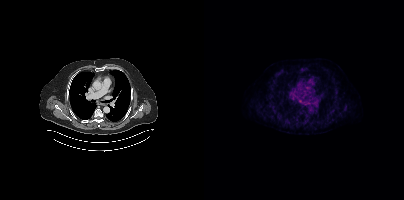
Coordinates are pixels of the whole 404×200 image, on the PET (right) panel. PSMA-avid tumor lesion bounding box (x0,y0,x1,y1): [330,110,334,113]. Two-panel axial: CT | PSMA PET, 18F tracer. PET matrix 200×200, 4.1 mm in-plane voxel size.